De-identified by setting a box covering the face to black before release.
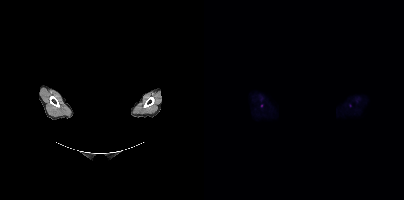
Coordinates are pixels of the whole 404×200 image, on the PET (right) panel. (showing 1 of 2 foci) Small PSMA-avid focus (2 to 4 PET voxels across) near (center x, center y): (261, 105).